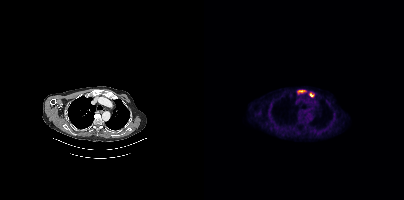
Coordinates are pixels of the whole 404×200 image, on the PET (right) panel. PSMA-avid tumor lesion bounding boxes (x0, y0)-(x1, y1): (297, 90)-(305, 93) | (309, 92)-(314, 97).